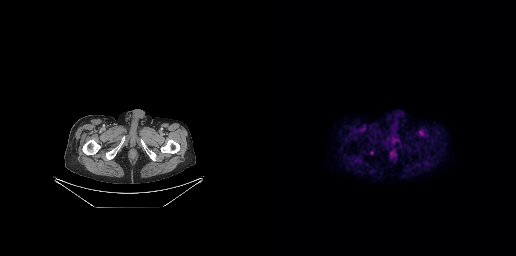
Left: CT. Right: PSMA PET, same axial level, 18F tracer. Slice position z = -740 mm. No PSMA-avid tumor lesions on this slice.